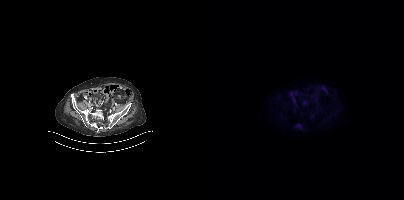
Coordinates are pixels of the whole 404×200 image, on the PET (right) panel. Small PSMA-avid focus (2 to 4 PET voxels across) near (center x, center y): (299, 125).
modality: PSMA PET/CT | tracer: [18F]PSMA-1007 | view: axial | PET matrix: 200×200